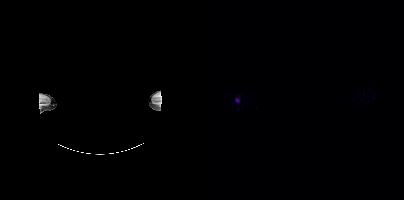
{"modality":"PSMA PET/CT","view":"axial","tracer":"[18F]PSMA-1007","image_size":[404,200],"boxes_on":"pet_panel","coord_format":"x0,y0,x1,y1","partial":true,"lesion_bboxes":[[234,95,239,103]],"deidentification":"facial region redacted"}